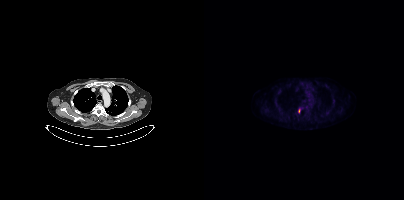
Coordinates are pixels of the whole 404×200 image, on the PET (right) panel. Small PSMA-avid focus (2 to 4 PET voxels across) near (center x, center y): (299, 110).